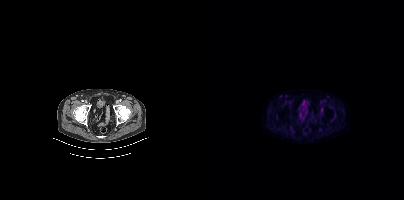
modality: PSMA PET/CT | tracer: 18F-PSMA | view: axial
Coordinates are pixels of the whole 404×200 image, on the PET (right) panel. Small PSMA-avid foci (2 to 4 PET voxels across) near (center x, center y): (322, 109), (285, 95).